- Paired axial CT (left) and PSMA PET (right), [18F]PSMA-1007 tracer
- acquired on Siemens Biograph mCT Flow 20
- slice 236 of 395
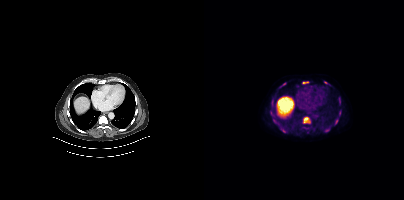
Findings: Coordinates are pixels of the whole 404×200 image, on the PET (right) panel. PSMA-avid tumor lesion bounding boxes (x1, y1, x2, y2): x1=303 y1=117 x2=310 y2=123; x1=273 y1=119 x2=279 y2=125; x1=279 y1=127 x2=286 y2=132; x1=324 y1=128 x2=329 y2=132; x1=270 y1=110 x2=273 y2=115; x1=271 y1=102 x2=274 y2=108; x1=335 y1=119 x2=338 y2=124; x1=303 y1=82 x2=308 y2=83; x1=339 y1=98 x2=340 y2=103; x1=282 y1=83 x2=286 y2=85. Small PSMA-avid foci (2 to 4 PET voxels across) near (center x, center y): (325, 82); (340, 111).